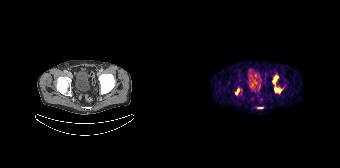
Technique: Paired axial CT (left) and PSMA PET (right), 68Ga tracer. acquired on Siemens Biograph 64-4R TruePoint. slice position z = -1168 mm.
Findings: Coordinates are pixels of the whole 340×168 image, on the PET (right) panel. PSMA-avid tumor lesion bounding boxes (x0, y0)-(x1, y1): (274, 86)-(281, 93) / (272, 75)-(278, 83) / (235, 87)-(241, 94) / (258, 107)-(263, 108).